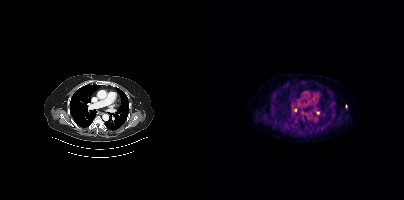
Two-panel axial: CT | PSMA PET, 18F-PSMA tracer. Acquired on Siemens Biograph mCT Flow 20. Slice 317 of 438. PET matrix 200×200, 4.1 mm in-plane voxel size. Coordinates are pixels of the whole 404×200 image, on the PET (right) panel. (showing 2 of 3 foci) Small PSMA-avid foci (2 to 4 PET voxels across) near (center x, center y): (295, 109) | (317, 112).